modality: PSMA PET/CT | tracer: 18F | view: axial
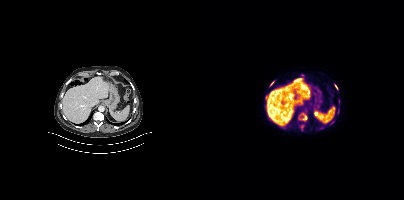
Coordinates are pixels of the whole 404×200 image, on the PET (right) panel. (showing 2 of 7 foci) PSMA-avid tumor lesion bounding box (x0,y0,x1,y1): [270,81,274,85]. Small PSMA-avid focus (2 to 4 PET voxels across) near (center x, center y): (336, 86).